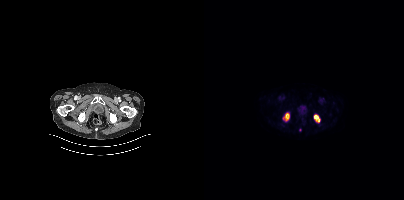
Coordinates are pixels of the whole 404×200 image, on the PET (right) panel. (showing 2 of 3 foci) PSMA-avid tumor lesion bounding boxes (x1, y1, x2, y2): x1=314 y1=115 x2=319 y2=122; x1=285 y1=113 x2=289 y2=120.